Technique: Left: CT. Right: PSMA PET, same axial level, 18F-PSMA tracer.
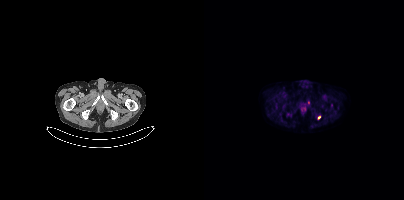
Findings: Coordinates are pixels of the whole 404×200 image, on the PET (right) panel. Small PSMA-avid foci (2 to 4 PET voxels across) near (center x, center y): (319, 117), (308, 102).